Two-panel axial: CT | PSMA PET, 18F tracer. Slice 334 of 411.
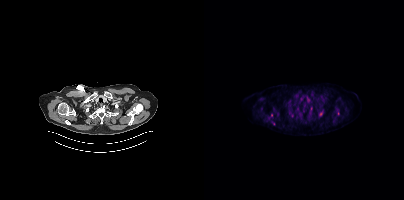
Coordinates are pixels of the whole 404×200 image, on the PET (right) panel. (showing 3 of 5 foci) PSMA-avid tumor lesion bounding box (x0,y0,x1,y1): [319,111,322,116]. Small PSMA-avid foci (2 to 4 PET voxels across) near (center x, center y): (300, 114), (271, 115).